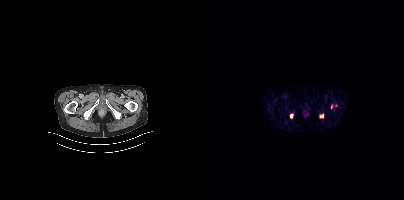
{"modality":"PSMA PET/CT","view":"axial","tracer":"18F","image_size":[404,200],"boxes_on":"pet_panel","coord_format":"x0,y0,x1,y1","partial":true,"lesion_bboxes":[],"small_foci_centers":[[321,115],[291,115]]}